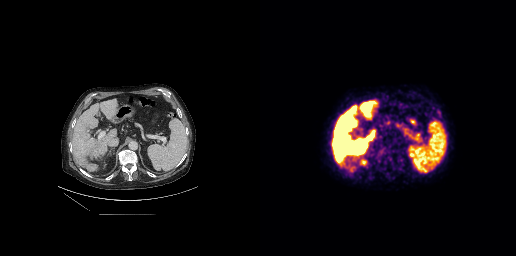
Left: CT. Right: PSMA PET, same axial level, [18F]PSMA-1007 tracer. Slice 147 of 263. PET matrix 256×256, 2.7 mm in-plane voxel size.
Coordinates are pixels of the whole 516×256 image, on the PET (right) panel. PSMA-avid tumor lesion bounding boxes:
| # | x0 | y0 | x1 | y1 |
|---|---|---|---|---|
| 1 | 378 | 147 | 391 | 165 |
| 2 | 434 | 108 | 442 | 118 |
| 3 | 380 | 167 | 386 | 170 |
Small PSMA-avid focus (2 to 4 PET voxels across) near (center x, center y): (380, 161).